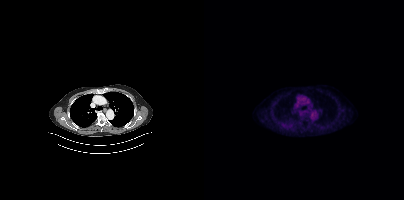
{"image_size":[404,200],"boxes_on":"pet_panel","coord_format":"x0,y0,x1,y1","psma_avid_lesions":false,"modality":"PSMA PET/CT","view":"axial","tracer":"18F"}